Technique: Left: CT. Right: PSMA PET, same axial level, 18F-PSMA tracer. slice position z = -956 mm. PET matrix 200×200, 4.1 mm in-plane voxel size.
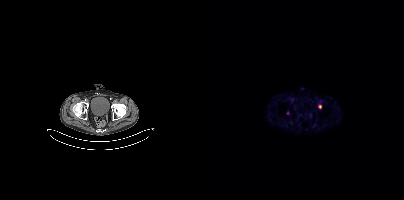
Findings: Coordinates are pixels of the whole 404×200 image, on the PET (right) panel. Small PSMA-avid foci (2 to 4 PET voxels across) near (center x, center y): (319, 106) | (287, 113).